- Paired axial CT (left) and PSMA PET (right), 18F-PSMA tracer
- slice position z = -1495 mm
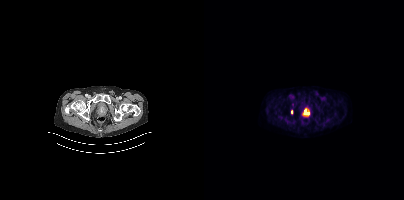
Findings: Coordinates are pixels of the whole 404×200 image, on the PET (right) panel. PSMA-avid tumor lesion bounding box (x1, y1, x2, y2): x1=302 y1=109 x2=309 y2=116. Small PSMA-avid focus (2 to 4 PET voxels across) near (center x, center y): (291, 112).